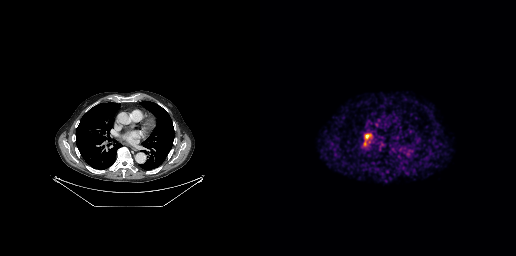
Coordinates are pixels of the whole 516×256 image, on the PET (right) panel. PSMA-avid tumor lesion bounding box (x1, y1, x2, y2): x1=365 y1=134 x2=370 y2=138. Small PSMA-avid focus (2 to 4 PET voxels across) near (center x, center y): (364, 143).